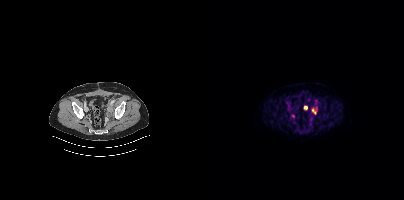
Coordinates are pixels of the whole 404×200 image, on the PET (right) panel. PSMA-avid tumor lesion bounding box (x1, y1, x2, y2): x1=311 y1=107 x2=317 y2=114. Small PSMA-avid foci (2 to 4 PET voxels across) near (center x, center y): (305, 107) / (293, 116).